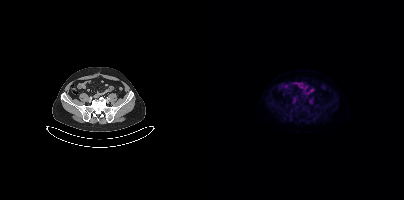
No PSMA-avid tumor lesions on this slice.